Technique: Paired axial CT (left) and PSMA PET (right), 18F-PSMA tracer. acquired on Siemens Biograph mCT Flow 20. PET matrix 200×200, 4.1 mm in-plane voxel size.
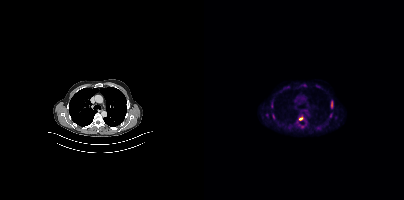
Findings: Coordinates are pixels of the whole 404×200 image, on the PET (right) panel. (showing 8 of 10 foci) PSMA-avid tumor lesion bounding boxes (x0,y0,x1,y1): [330,100,333,108], [329,113,332,117], [272,114,274,119], [271,103,272,107]. Small PSMA-avid foci (2 to 4 PET voxels across) near (center x, center y): (318, 128), (300, 118), (266, 115), (304, 85).